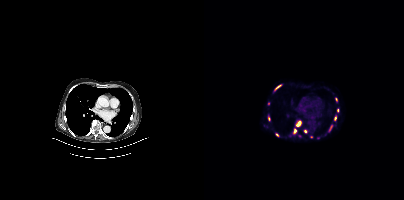
Coordinates are pixels of the whole 404×200 image, on the PET (right) panel. PSMA-avid tumor lesion bounding boxes (partial; 2 more foci not listed):
| # | x0 | y0 | x1 | y1 |
|---|---|---|---|---|
| 1 | 296 | 121 | 300 | 126 |
| 2 | 293 | 129 | 296 | 133 |
| 3 | 329 | 125 | 332 | 130 |
| 4 | 275 | 86 | 279 | 89 |
Small PSMA-avid foci (2 to 4 PET voxels across) near (center x, center y): (305, 131); (277, 135); (335, 118); (269, 119); (311, 136).
Left: CT. Right: PSMA PET, same axial level, [68Ga]Ga-PSMA-11 tracer. Slice 256 of 409. PET matrix 200×200, 4.1 mm in-plane voxel size.